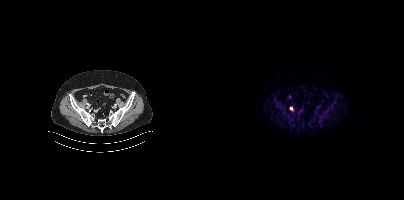
Paired axial CT (left) and PSMA PET (right), 18F-PSMA tracer. Slice 111 of 433. PET matrix 200×200, 4.1 mm in-plane voxel size. Coordinates are pixels of the whole 404×200 image, on the PET (right) panel. Small PSMA-avid focus (2 to 4 PET voxels across) near (center x, center y): (291, 108).